Two-panel axial: CT | PSMA PET, 18F tracer. PET matrix 256×256, 2.7 mm in-plane voxel size.
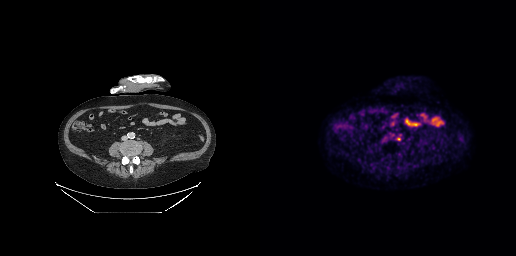
Coordinates are pixels of the whole 516×256 image, on the PET (right) panel. Small PSMA-avid focus (2 to 4 PET voxels across) near (center x, center y): (398, 138).